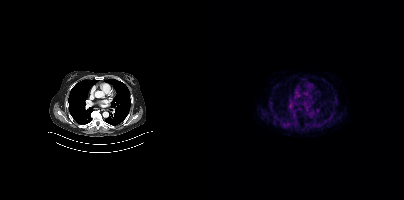
{"modality":"PSMA PET/CT","view":"axial","tracer":"[18F]PSMA-1007","image_size":[404,200],"boxes_on":"pet_panel","coord_format":"x0,y0,x1,y1","psma_avid_lesions":false}